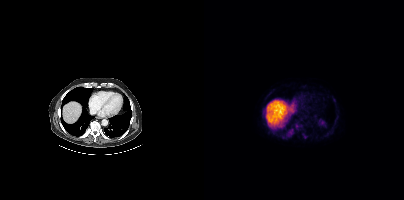
Coordinates are pixels of the whole 404×200 image, on the PET (right) panel. Small PSMA-avid foci (2 to 4 PET voxels across) near (center x, center y): (283, 137), (296, 126), (305, 137). Paired axial CT (left) and PSMA PET (right), 18F-PSMA tracer. Slice 353 of 508. PET matrix 200×200, 4.1 mm in-plane voxel size.